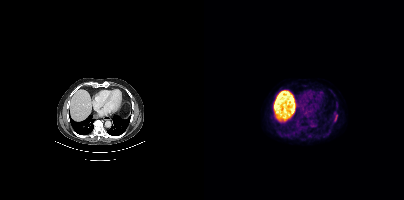
{"modality":"PSMA PET/CT","view":"axial","tracer":"18F-PSMA","image_size":[404,200],"boxes_on":"pet_panel","coord_format":"x0,y0,x1,y1","lesion_bboxes":[[334,115,337,121]]}